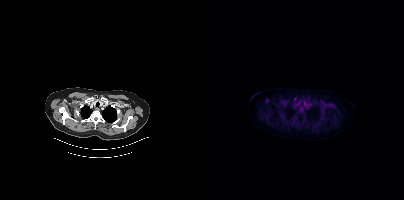
Findings: Only PSMA-avid lesion pieces thinner than 2 PET voxels on this slice (not listed).
- Paired axial CT (left) and PSMA PET (right), [18F]PSMA-1007 tracer
- acquired on Siemens Biograph mCT Flow 20